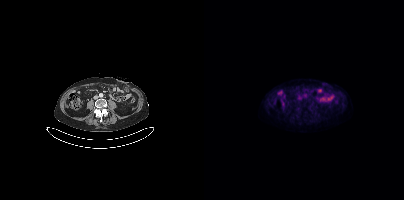
{"modality":"PSMA PET/CT","view":"axial","tracer":"18F-PSMA","image_size":[404,200],"boxes_on":"pet_panel","coord_format":"x0,y0,x1,y1","psma_avid_lesions":false}